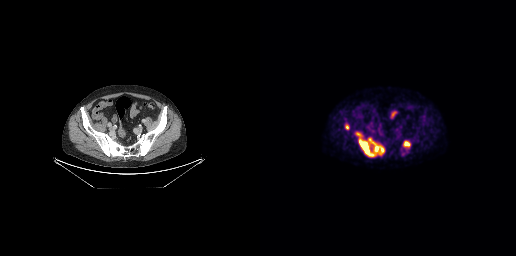
Findings: Coordinates are pixels of the whole 516×256 image, on the PET (right) panel. PSMA-avid tumor lesion bounding boxes (x1, y1, x2, y2): x1=356 y1=132 x2=384 y2=156 | x1=403 y1=141 x2=410 y2=147 | x1=346 y1=125 x2=348 y2=129.
Technique: Two-panel axial: CT | PSMA PET, [18F]PSMA-1007 tracer. PET matrix 256×256, 2.7 mm in-plane voxel size.